- Two-panel axial: CT | PSMA PET, 18F-PSMA tracer
- slice 182 of 299
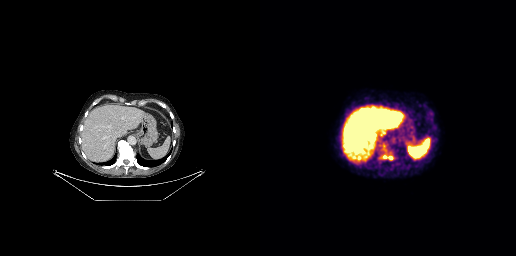
Findings: Coordinates are pixels of the whole 516×256 image, on the PET (right) panel. PSMA-avid tumor lesion bounding box (x1, y1, x2, y2): x1=383 y1=155 x2=393 y2=159.